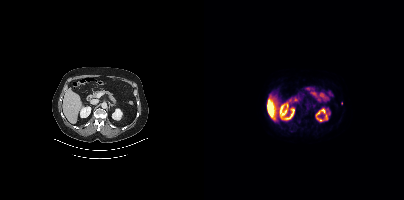
Coordinates are pixels of the whole 404×200 image, on the PET (right) panel. Small PSMA-avid focus (2 to 4 PET voxels across) near (center x, center y): (341, 103). Left: CT. Right: PSMA PET, same axial level, [18F]PSMA-1007 tracer. Slice 205 of 444.